Two-panel axial: CT | PSMA PET, [18F]PSMA-1007 tracer.
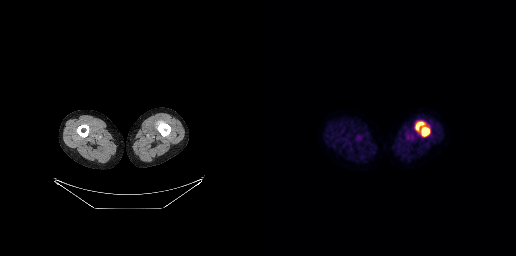
Coordinates are pixels of the whole 516×256 image, on the PET (right) panel. PSMA-avid tumor lesion bounding boxes (x1, y1, x2, y2): x1=421 y1=127 x2=429 y2=136 | x1=415 y1=121 x2=424 y2=130.